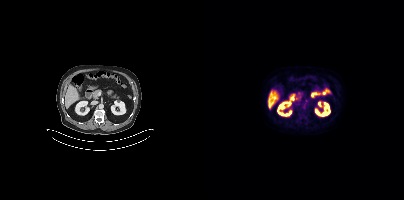
modality: PSMA PET/CT | tracer: 18F-PSMA | view: axial | PET matrix: 200×200
No tumor lesions annotated on this slice.